Paired axial CT (left) and PSMA PET (right), [18F]PSMA-1007 tracer. PET matrix 256×256, 2.7 mm in-plane voxel size. Head region blanked for anonymization (face removed).
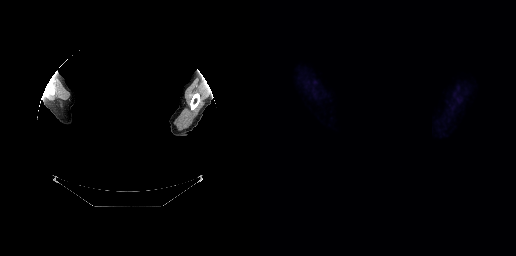
This slice has no annotated PSMA-avid lesion.